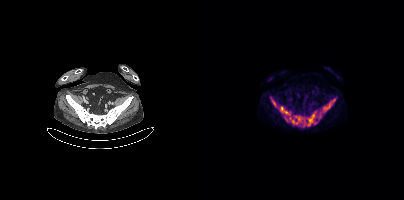
{"image_size":[404,200],"boxes_on":"pet_panel","coord_format":"x0,y0,x1,y1","lesion_bboxes":[[288,115,317,127],[271,98,277,107],[323,102,331,110]],"small_foci_centers":[[281,108],[286,112]],"modality":"PSMA PET/CT","view":"axial","tracer":"18F-PSMA"}